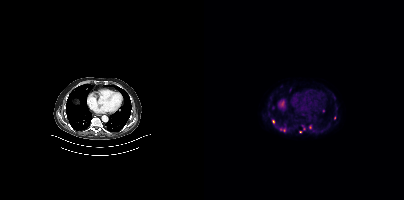
{"modality":"PSMA PET/CT","view":"axial","tracer":"18F","image_size":[404,200],"boxes_on":"pet_panel","coord_format":"x0,y0,x1,y1","partial":true,"lesion_bboxes":[[280,128,285,131]],"small_foci_centers":[[310,127],[273,121],[323,110],[304,128]]}